deidentification: face masked with black rectangle | modality: PSMA PET/CT | tracer: 18F-PSMA | view: axial | PET matrix: 200×200
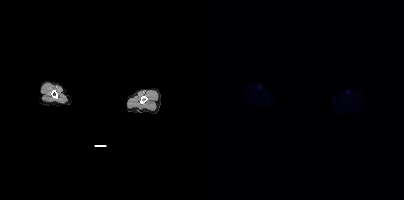
No tumor lesions annotated on this slice.